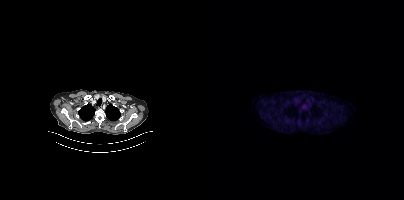
Only PSMA-avid lesion pieces thinner than 2 PET voxels on this slice (not listed).